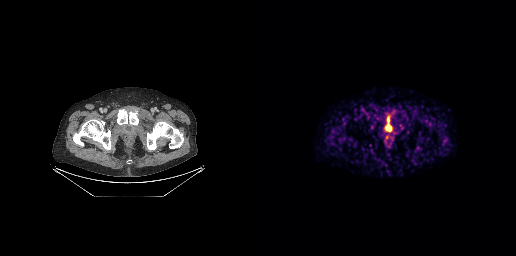
modality: PSMA PET/CT | tracer: 68Ga-PSMA | view: axial | PET matrix: 256×256
Coordinates are pixels of the whole 516×256 image, on the PET (right) panel. PSMA-avid tumor lesion bounding box (x0,y0,x1,y1): [387,126,392,131].